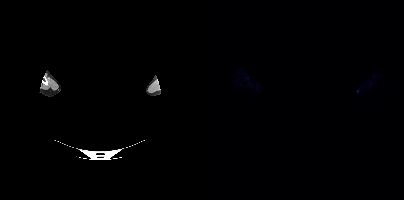
{"modality":"PSMA PET/CT","view":"axial","tracer":"[18F]PSMA-1007","image_size":[404,200],"boxes_on":"pet_panel","coord_format":"x0,y0,x1,y1","psma_avid_lesions":false,"deidentification":"head region blanked (face removed)"}